Technique: Left: CT. Right: PSMA PET, same axial level, 18F tracer. slice 19 of 165.
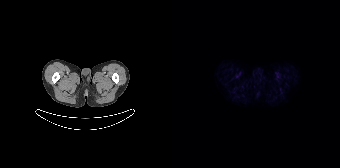
Findings: No PSMA-avid tumor lesions on this slice.